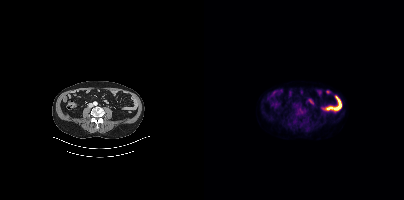
- Left: CT. Right: PSMA PET, same axial level, [18F]PSMA-1007 tracer
- acquired on Siemens Biograph mCT Flow 20
- slice position z = 73 mm
Findings: This slice has no annotated PSMA-avid lesion.